Technique: Paired axial CT (left) and PSMA PET (right), 68Ga-PSMA tracer. slice position z = 140 mm.
Note: Facial anatomy redacted by setting a rectangular region of the head to black.
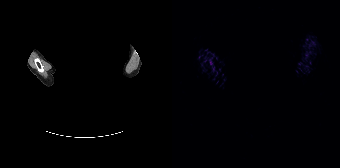
Findings: No PSMA-avid tumor lesions on this slice.